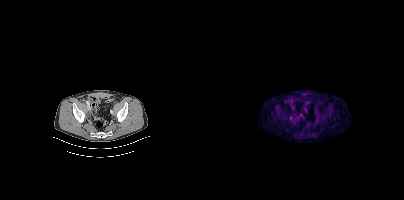
Two-panel axial: CT | PSMA PET, 18F tracer.
Coordinates are pixels of the whole 404×200 image, on the PET (right) panel. PSMA-avid tumor lesion bounding boxes (partial; 1 more focus not listed):
| # | x0 | y0 | x1 | y1 |
|---|---|---|---|---|
| 1 | 288 | 116 | 292 | 120 |